- Two-panel axial: CT | PSMA PET, 68Ga-PSMA tracer
- slice position z = -1328 mm
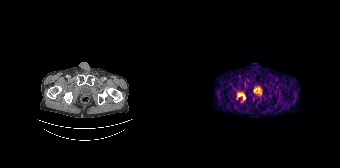
Findings: Coordinates are pixels of the whole 340×168 image, on the PET (right) panel. PSMA-avid tumor lesion bounding box (x1, y1, x2, y2): x1=239 y1=94 x2=245 y2=99.